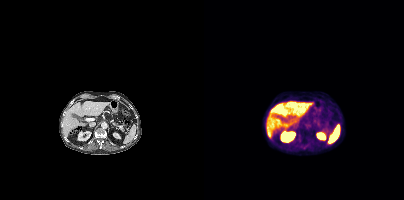
{"modality":"PSMA PET/CT","view":"axial","tracer":"18F-PSMA","image_size":[404,200],"boxes_on":"pet_panel","coord_format":"x0,y0,x1,y1","psma_avid_lesions":false}